deidentification: black rectangle is a privacy mask | modality: PSMA PET/CT | tracer: [18F]PSMA-1007 | view: axial
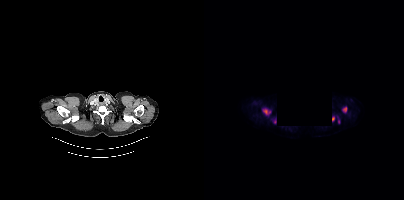
Coordinates are pixels of the whole 404×200 image, on the PET (right) panel. PSMA-avid tumor lesion bounding boxes (x0, y0)-(x1, y1): (263, 108)-(270, 114); (343, 107)-(346, 111); (274, 119)-(276, 123). Small PSMA-avid foci (2 to 4 PET voxels across) near (center x, center y): (333, 118); (338, 121).